- Two-panel axial: CT | PSMA PET, 18F tracer
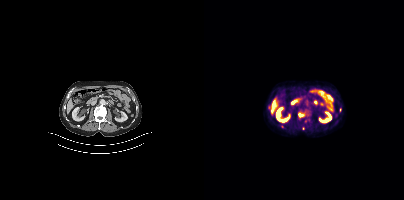
Findings: Coordinates are pixels of the whole 404×200 image, on the PET (right) panel. (showing 2 of 3 foci) PSMA-avid tumor lesion bounding box (x0,y0,x1,y1): [298,113,303,116]. Small PSMA-avid focus (2 to 4 PET voxels across) near (center x, center y): (303, 128).